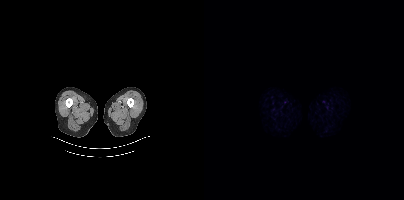
modality: PSMA PET/CT | tracer: 18F | view: axial | PET matrix: 200×200
This slice has no annotated PSMA-avid lesion.